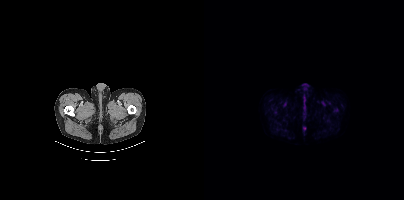
Technique: Two-panel axial: CT | PSMA PET, [18F]PSMA-1007 tracer. slice position z = -1629 mm.
Findings: No tumor lesions annotated on this slice.